Two-panel axial: CT | PSMA PET, 18F-PSMA tracer. Acquired on Siemens Biograph mCT Flow 20.
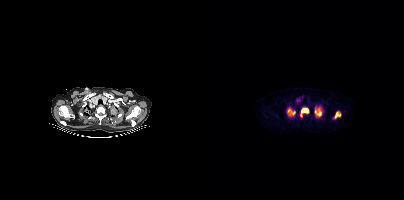
Coordinates are pixels of the whole 404×200 image, on the PET (right) panel. PSMA-avid tumor lesion bounding boxes (x1, y1, x2, y2): x1=314 y1=107 x2=321 y2=117 | x1=300 y1=108 x2=308 y2=116 | x1=288 y1=109 x2=295 y2=115 | x1=334 y1=112 x2=340 y2=118.